Technique: Two-panel axial: CT | PSMA PET, 18F-PSMA tracer. acquired on Siemens Biograph mCT Flow 20. slice position z = 428 mm.
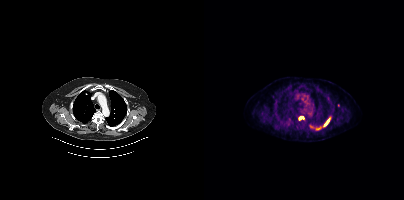
Findings: Coordinates are pixels of the whole 404×200 image, on the PET (right) panel. PSMA-avid tumor lesion bounding boxes (x0,y0,x1,y1): [310,125,322,130], [324,118,329,126], [299,116,303,119]. Small PSMA-avid focus (2 to 4 PET voxels across) near (center x, center y): (338, 105).